Left: CT. Right: PSMA PET, same axial level, [18F]PSMA-1007 tracer. Slice 20 of 413. PET matrix 200×200, 4.1 mm in-plane voxel size.
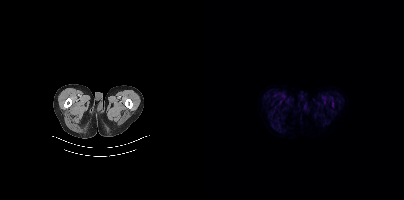
No PSMA-avid tumor lesions on this slice.